- Paired axial CT (left) and PSMA PET (right), 18F-PSMA tracer
- acquired on Siemens Biograph mCT Flow 20
- PET matrix 200×200, 4.1 mm in-plane voxel size
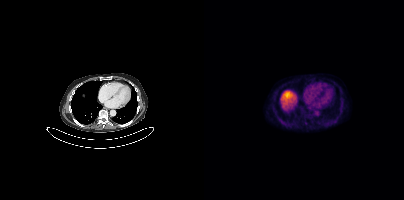
Findings: No tumor lesions annotated on this slice.